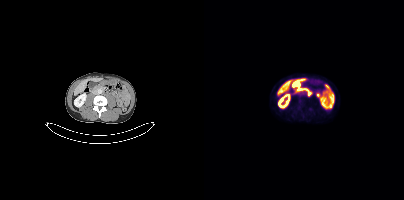
- Left: CT. Right: PSMA PET, same axial level, [18F]PSMA-1007 tracer
Findings: Coordinates are pixels of the whole 404×200 image, on the PET (right) panel. PSMA-avid tumor lesion bounding box (x0,y0,x1,y1): [299,100,302,104].